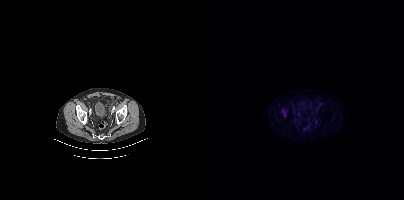
Coordinates are pixels of the whole 404×200 image, on the PET (right) panel. PSMA-avid tumor lesion bounding boxes:
| # | x0 | y0 | x1 | y1 |
|---|---|---|---|---|
| 1 | 281 | 109 | 287 | 117 |
Left: CT. Right: PSMA PET, same axial level, 18F tracer. Acquired on Siemens Biograph mCT Flow 20. Slice position z = -786 mm.